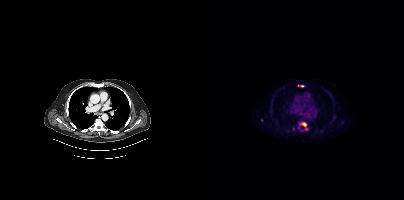
Coordinates are pixels of the whole 404×200 image, on the PET (right) panel. PSMA-avid tumor lesion bounding boxes (partial; 2 more foci not listed):
| # | x0 | y0 | x1 | y1 |
|---|---|---|---|---|
| 1 | 298 | 122 | 306 | 128 |
Small PSMA-avid foci (2 to 4 PET voxels across) near (center x, center y): (306, 129); (302, 85); (293, 129); (292, 111).
Two-panel axial: CT | PSMA PET, 18F tracer. Acquired on Siemens Biograph mCT Flow 20. Slice 320 of 450.